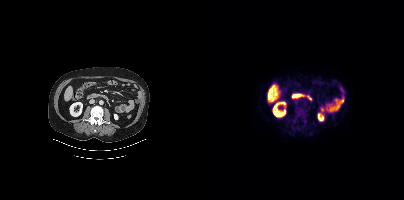
Findings: This slice has no annotated PSMA-avid lesion.
Technique: Paired axial CT (left) and PSMA PET (right), 18F tracer.